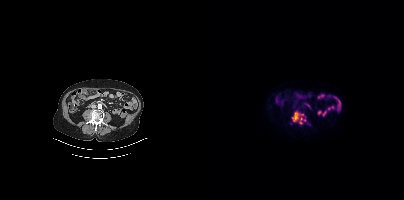
Findings: Coordinates are pixels of the whole 404×200 image, on the PET (right) panel. PSMA-avid tumor lesion bounding box (x0,y0,x1,y1): [292,110,306,124]. Small PSMA-avid focus (2 to 4 PET voxels across) near (center x, center y): (290, 124).
- Two-panel axial: CT | PSMA PET, 18F tracer
- slice position z = -768 mm